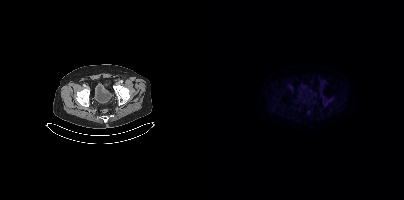
Technique: Paired axial CT (left) and PSMA PET (right), 18F-PSMA tracer.
Findings: This slice has no annotated PSMA-avid lesion.